modality: PSMA PET/CT | tracer: 18F | view: axial | PET matrix: 200×200
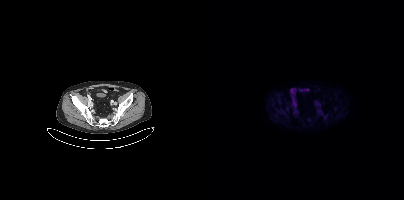
No tumor lesions annotated on this slice.